modality: PSMA PET/CT | tracer: [68Ga]Ga-PSMA-11 | view: axial | PET matrix: 256×256
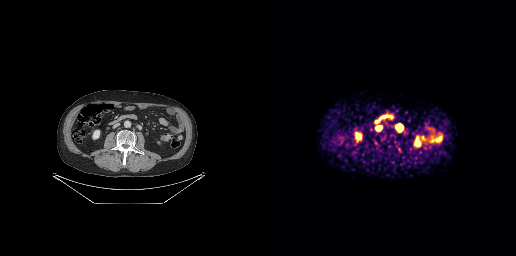
Coordinates are pixels of the whole 516×256 image, on the PET (right) panel. PSMA-avid tumor lesion bounding box (x1, y1, x2, y2): x1=397 y1=125 x2=402 y2=130. Small PSMA-avid focus (2 to 4 PET voxels across) near (center x, center y): (378, 128).